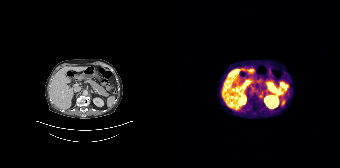
This slice has no annotated PSMA-avid lesion.